modality: PSMA PET/CT | tracer: 68Ga-PSMA | view: axial | PET matrix: 256×256
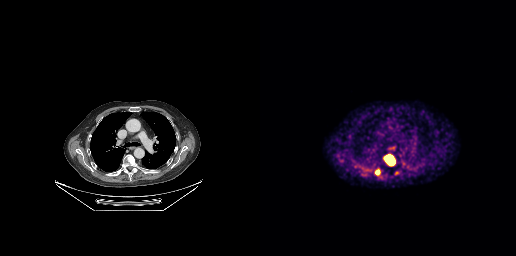
Coordinates are pixels of the whole 516×256 image, on the PET (right) panel. PSMA-avid tumor lesion bounding boxes (x0,y0,x1,y1): [383,155,394,165]; [375,168,380,175]; [394,171,398,175]. Small PSMA-avid focus (2 to 4 PET voxels across) near (center x, center y): (364, 174).